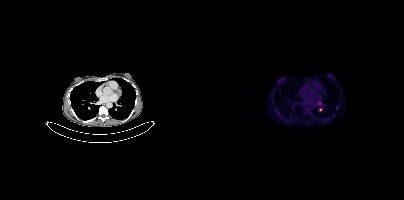
{"image_size":[404,200],"boxes_on":"pet_panel","coord_format":"x0,y0,x1,y1","partial":true,"lesion_bboxes":[[276,111,279,115]],"small_foci_centers":[[337,107],[319,103],[320,109]],"modality":"PSMA PET/CT","view":"axial","tracer":"18F-PSMA"}